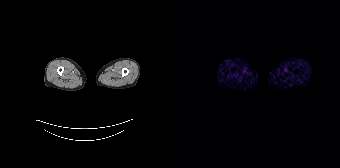
{"modality":"PSMA PET/CT","view":"axial","tracer":"68Ga-PSMA","image_size":[340,168],"boxes_on":"pet_panel","coord_format":"x0,y0,x1,y1","psma_avid_lesions":false}